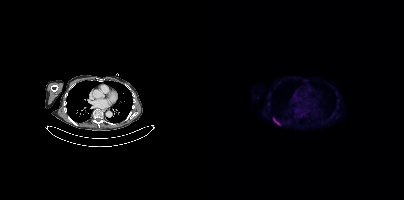
Coordinates are pixels of the whole 404×200 image, on the PET (right) panel. PSMA-avid tumor lesion bounding box (x0, y0)-(x1, y1): (273, 118)-(280, 125).